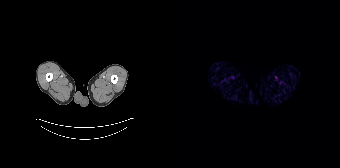
modality: PSMA PET/CT | tracer: 18F-PSMA | view: axial
Negative for PSMA-avid disease on this slice.